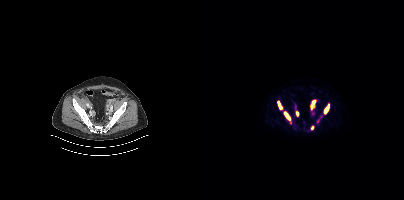
{"modality":"PSMA PET/CT","view":"axial","tracer":"18F-PSMA","image_size":[404,200],"boxes_on":"pet_panel","coord_format":"x0,y0,x1,y1","lesion_bboxes":[[310,100,316,109],[324,103,329,114],[284,111,290,120],[277,101,282,109],[296,111,298,116]],"small_foci_centers":[[312,127]]}